Technique: Left: CT. Right: PSMA PET, same axial level, 18F-PSMA tracer. PET matrix 200×200, 4.1 mm in-plane voxel size.
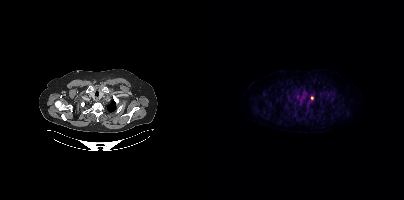
Findings: Coordinates are pixels of the whole 404×200 image, on the PET (right) panel. Small PSMA-avid focus (2 to 4 PET voxels across) near (center x, center y): (331, 99).